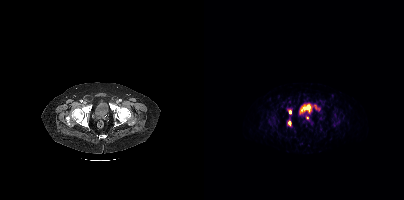
Coordinates are pixels of the whole 404×200 image, on the PET (right) panel. PSMA-avid tumor lesion bounding boxes (x0, y0)-(x1, y1): (312, 104)-(317, 108) | (288, 121)-(291, 125). Small PSMA-avid foci (2 to 4 PET voxels across) near (center x, center y): (290, 112) | (307, 117).